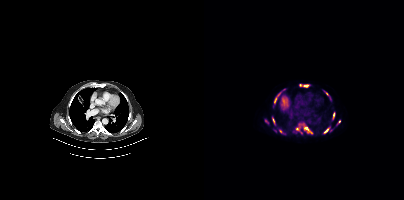
{"image_size":[404,200],"boxes_on":"pet_panel","coord_format":"x0,y0,x1,y1","partial":true,"lesion_bboxes":[[324,128,329,133],[304,127,309,131],[333,113,334,117]],"small_foci_centers":[[305,85],[273,120],[297,128],[339,121],[280,131]],"modality":"PSMA PET/CT","view":"axial","tracer":"18F"}